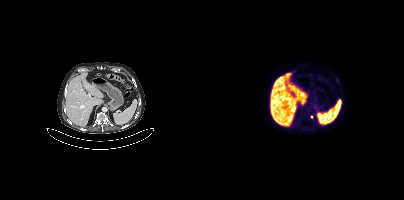
{"modality":"PSMA PET/CT","view":"axial","tracer":"[18F]PSMA-1007","image_size":[404,200],"boxes_on":"pet_panel","coord_format":"x0,y0,x1,y1","lesion_bboxes":[],"small_foci_centers":[[311,117]]}